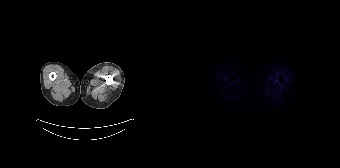
Paired axial CT (left) and PSMA PET (right), 18F tracer. Acquired on Siemens Biograph 64-4R TruePoint. Slice 29 of 195. PET matrix 168×168, 4.1 mm in-plane voxel size. This slice has no annotated PSMA-avid lesion.